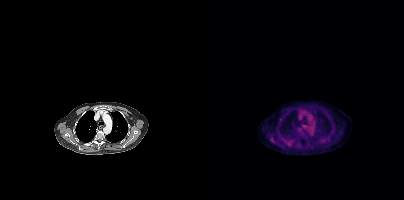
Coordinates are pixels of the whole 404×200 image, on the PET (right) panel. Small PSMA-avid focus (2 to 4 PET voxels across) near (center x, center y): (280, 119).
modality: PSMA PET/CT | tracer: 18F-PSMA | view: axial | PET matrix: 200×200